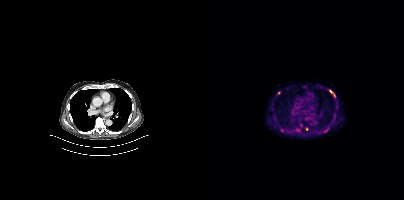
Technique: Left: CT. Right: PSMA PET, same axial level, 18F tracer. acquired on Siemens Biograph mCT Flow 20. slice position z = -538 mm.
Findings: Coordinates are pixels of the whole 404×200 image, on the PET (right) panel. (showing 3 of 4 foci) PSMA-avid tumor lesion bounding box (x1, y1, x2, y2): x1=329 y1=90 x2=335 y2=96. Small PSMA-avid foci (2 to 4 PET voxels across) near (center x, center y): (306, 129) | (279, 92).